Technique: Two-panel axial: CT | PSMA PET, 18F-PSMA tracer. acquired on Siemens Biograph mCT Flow 20. slice 295 of 417.
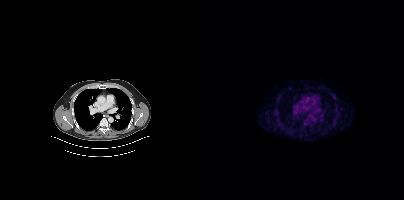
Findings: No PSMA-avid tumor lesions on this slice.